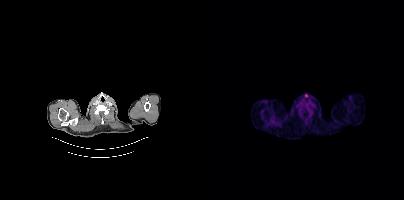
{"modality":"PSMA PET/CT","view":"axial","tracer":"18F-PSMA","image_size":[404,200],"boxes_on":"pet_panel","coord_format":"x0,y0,x1,y1","psma_avid_lesions":false}